Facial anatomy redacted by setting a rectangular region of the head to black.
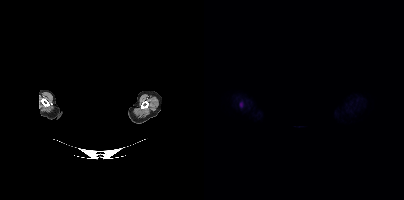
Coordinates are pixels of the whole 404×200 image, on the PET (right) panel. PSMA-avid tumor lesion bounding box (x0, y0)-(x1, y1): (239, 102)-(243, 107).